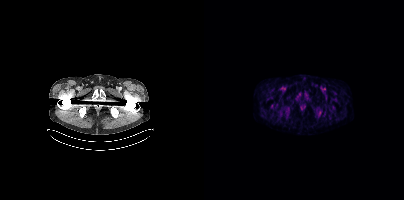
No PSMA-avid tumor lesions on this slice.